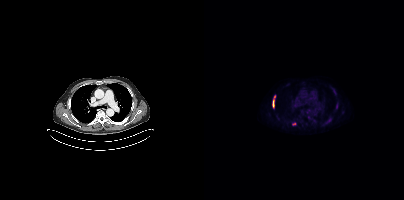
- Paired axial CT (left) and PSMA PET (right), 18F-PSMA tracer
- acquired on Siemens Biograph mCT Flow 20
Findings: Coordinates are pixels of the whole 404×200 image, on the PET (right) panel. PSMA-avid tumor lesion bounding box (x1, y1, x2, y2): x1=272 y1=99 x2=274 y2=106. Small PSMA-avid foci (2 to 4 PET voxels across) near (center x, center y): (293, 124) / (330, 119) / (274, 96).